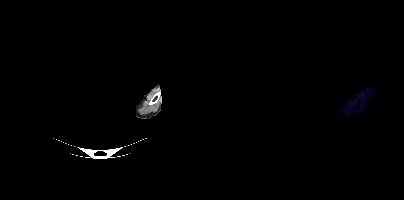
An anonymization step blacked out a rectangle over the head in this scan.
This slice has no annotated PSMA-avid lesion.